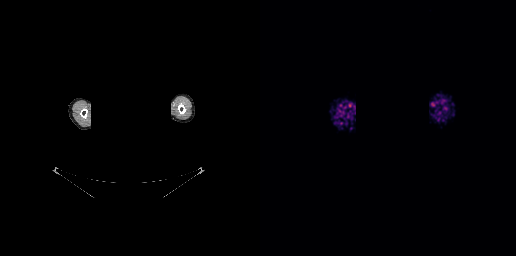
modality: PSMA PET/CT | tracer: 68Ga-PSMA | view: axial | PET matrix: 256×256 | deidentification: privacy mask over head
This slice has no annotated PSMA-avid lesion.